Paired axial CT (left) and PSMA PET (right), 18F tracer. Acquired on Siemens Biograph mCT Flow 20. PET matrix 200×200, 4.1 mm in-plane voxel size.
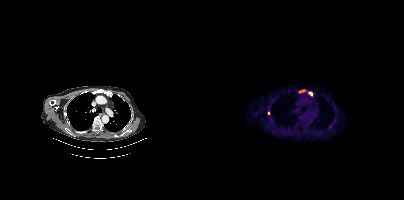
Coordinates are pixels of the whole 404×200 image, on the PET (right) panel. PSMA-avid tumor lesion bounding boxes:
| # | x0 | y0 | x1 | y1 |
|---|---|---|---|---|
| 1 | 308 | 91 | 312 | 96 |
| 2 | 299 | 89 | 305 | 92 |
| 3 | 267 | 111 | 269 | 115 |